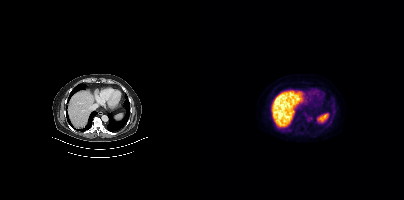
Two-panel axial: CT | PSMA PET, 18F-PSMA tracer. Acquired on Siemens Biograph mCT Flow 20. PET matrix 200×200, 4.1 mm in-plane voxel size. No PSMA-avid tumor lesions on this slice.